modality: PSMA PET/CT | tracer: 18F-PSMA | view: axial | PET matrix: 168×168
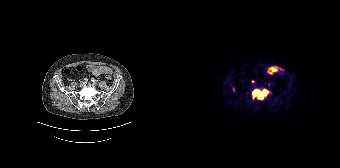
Coordinates are pixels of the whole 340×168 image, on the PET (right) panel. PSMA-avid tumor lesion bounding boxes (x1, y1, x2, y2): x1=252 y1=88 x2=270 y2=99 / x1=268 y1=82 x2=271 y2=86 / x1=233 y1=87 x2=234 y2=91. Small PSMA-avid focus (2 to 4 PET voxels across) near (center x, center y): (252, 81).